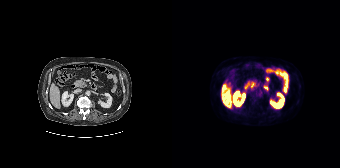
Negative for PSMA-avid disease on this slice.